- Left: CT. Right: PSMA PET, same axial level, 18F tracer
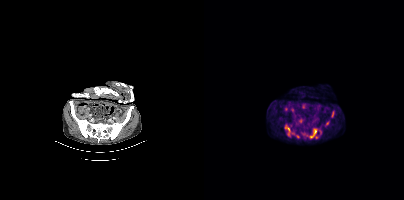
Findings: Coordinates are pixels of the whole 404×200 image, on the PET (right) panel. (showing 6 of 7 foci) PSMA-avid tumor lesion bounding boxes (x0, y0)-(x1, y1): (305, 128)-(318, 138); (285, 125)-(294, 136); (331, 111)-(334, 117); (319, 130)-(321, 134). Small PSMA-avid foci (2 to 4 PET voxels across) near (center x, center y): (297, 136); (327, 122).